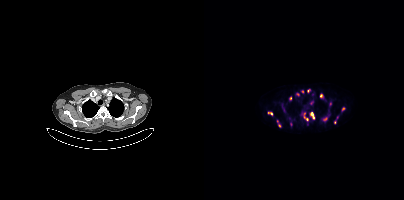
- Left: CT. Right: PSMA PET, same axial level, 18F-PSMA tracer
- slice 326 of 407
Findings: Coordinates are pixels of the whole 404×200 image, on the PET (right) panel. (showing 15 of 19 foci) PSMA-avid tumor lesion bounding boxes (x1, y1, x2, y2): x1=323 y1=114 x2=329 y2=121 | x1=310 y1=113 x2=314 y2=119 | x1=341 y1=107 x2=345 y2=111 | x1=304 y1=116 x2=308 y2=120. Small PSMA-avid foci (2 to 4 PET voxels across) near (center x, center y): (321, 95) | (297, 94) | (311, 102) | (330, 103) | (308, 90) | (279, 125) | (290, 98) | (291, 124) | (271, 114) | (302, 91) | (304, 113).